Two-panel axial: CT | PSMA PET, 18F-PSMA tracer.
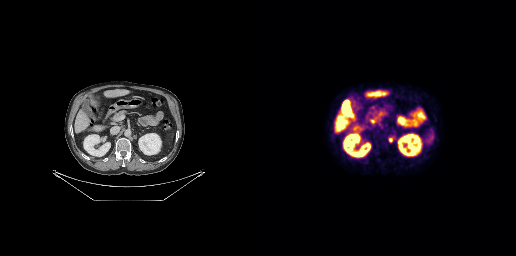
Coordinates are pixels of the whole 516×256 image, on the PET (right) panel. PSMA-avid tumor lesion bounding box (x1, y1, x2, y2): x1=388 y1=137 x2=393 y2=142.